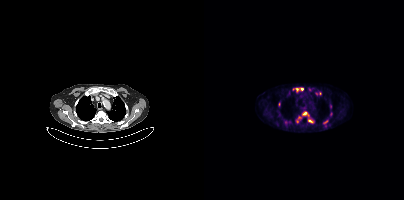
modality: PSMA PET/CT | tracer: 18F | view: axial
Coordinates are pixels of the whole 404×200 image, on the PET (right) panel. (showing 9 of 11 foci) PSMA-avid tumor lesion bounding boxes (x1, y1, x2, y2): x1=302 y1=111 x2=308 y2=115; x1=308 y1=119 x2=313 y2=122; x1=323 y1=120 x2=327 y2=123. Small PSMA-avid foci (2 to 4 PET voxels across) near (center x, center y): (297, 89); (301, 89); (320, 93); (279, 104); (316, 93); (297, 121).